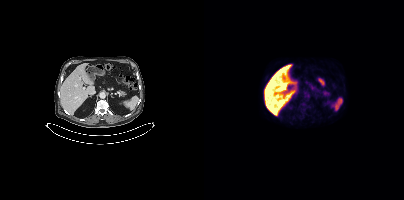
Findings: No PSMA-avid tumor lesions on this slice.
Technique: Paired axial CT (left) and PSMA PET (right), 18F-PSMA tracer. acquired on Siemens Biograph mCT Flow 20.